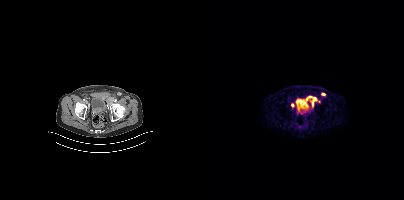
Coordinates are pixels of the whole 404×200 image, on the PET (right) panel. PSMA-avid tumor lesion bounding boxes (x1, y1, x2, y2): x1=309 y1=96 x2=320 y2=106 | x1=321 y1=93 x2=325 y2=95. Small PSMA-avid foci (2 to 4 PET voxels across) near (center x, center y): (292, 105) | (306, 99).